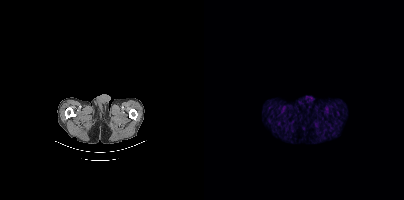
No tumor lesions annotated on this slice.